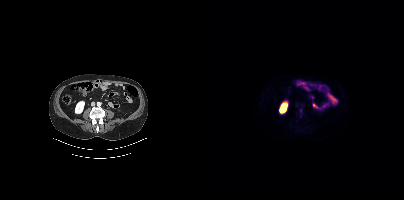
Findings: Coordinates are pixels of the whole 404×200 image, on the PET (right) panel. Small PSMA-avid focus (2 to 4 PET voxels across) near (center x, center y): (300, 110).
Technique: Paired axial CT (left) and PSMA PET (right), 18F tracer. slice 178 of 450. PET matrix 200×200, 4.1 mm in-plane voxel size.